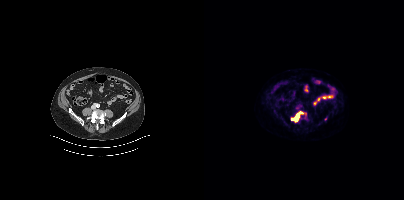
{"modality":"PSMA PET/CT","view":"axial","tracer":"[18F]PSMA-1007","image_size":[404,200],"boxes_on":"pet_panel","coord_format":"x0,y0,x1,y1","lesion_bboxes":[[291,111,303,122]],"small_foci_centers":[[325,119]]}